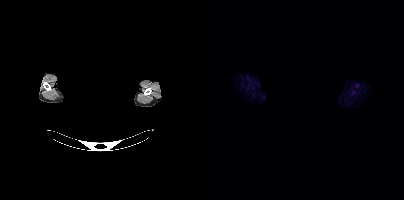
{"modality":"PSMA PET/CT","view":"axial","tracer":"[18F]PSMA-1007","image_size":[404,200],"boxes_on":"pet_panel","coord_format":"x0,y0,x1,y1","psma_avid_lesions":false,"de-identification":"rectangular block over head set to black"}